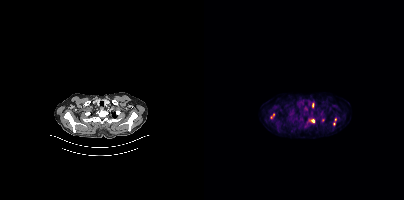
Coordinates are pixels of the whole 404×200 image, on the PET (right) panel. (showing 5 of 7 foci) PSMA-avid tumor lesion bounding boxes (x0,y0,x1,y1): [310,119,314,122]; [312,103,313,107]. Small PSMA-avid foci (2 to 4 PET voxels across) near (center x, center y): (273, 114); (271, 117); (335, 119).
modality: PSMA PET/CT | tracer: 18F | view: axial